Technique: Paired axial CT (left) and PSMA PET (right), [18F]PSMA-1007 tracer. slice 329 of 417. PET matrix 200×200, 4.1 mm in-plane voxel size.
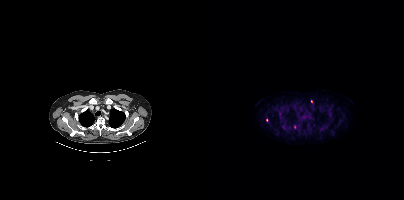
Findings: Coordinates are pixels of the whole 404×200 image, on the PET (right) panel. Small PSMA-avid foci (2 to 4 PET voxels across) near (center x, center y): (311, 101) / (266, 120) / (294, 127).